- Paired axial CT (left) and PSMA PET (right), 18F-PSMA tracer
- PET matrix 200×200, 4.1 mm in-plane voxel size
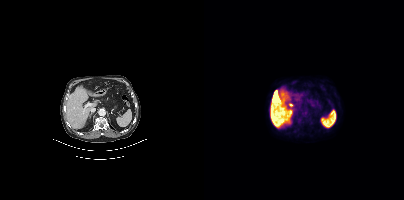
Findings: This slice has no annotated PSMA-avid lesion.